- Left: CT. Right: PSMA PET, same axial level, [18F]PSMA-1007 tracer
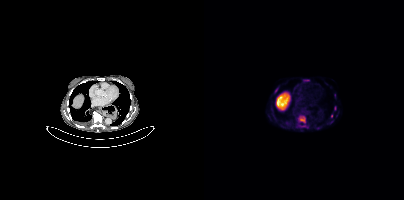
Findings: Coordinates are pixels of the whole 404×200 image, on the PET (right) panel. (showing 5 of 7 foci) PSMA-avid tumor lesion bounding box (x1, y1, x2, y2): x1=298 y1=116 x2=305 y2=122. Small PSMA-avid foci (2 to 4 PET voxels across) near (center x, center y): (317, 128) / (331, 116) / (274, 92) / (334, 109).